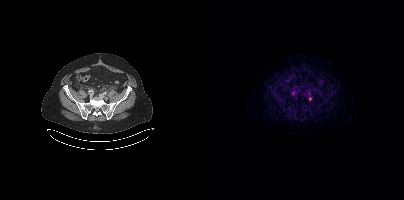
Coordinates are pixels of the whole 404×200 image, on the PET (right) panel. Small PSMA-avid focus (2 to 4 PET voxels across) near (center x, center y): (310, 98).